Technique: Left: CT. Right: PSMA PET, same axial level, 18F tracer. PET matrix 200×200, 4.1 mm in-plane voxel size.
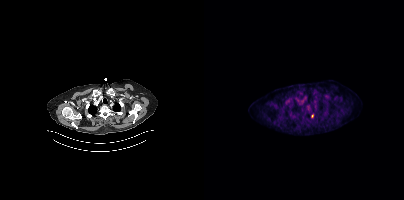
Findings: Coordinates are pixels of the whole 404×200 image, on the PET (right) panel. Small PSMA-avid focus (2 to 4 PET voxels across) near (center x, center y): (312, 116).